deidentification: facial region redacted | modality: PSMA PET/CT | tracer: [18F]PSMA-1007 | view: axial | PET matrix: 200×200
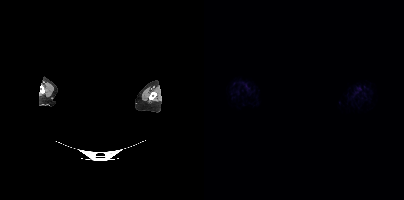
No tumor lesions annotated on this slice.